Left: CT. Right: PSMA PET, same axial level, 68Ga tracer. PET matrix 256×256, 2.7 mm in-plane voxel size. Facial anatomy redacted by setting a rectangular region of the head to black.
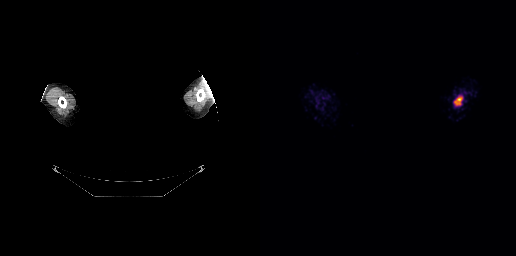
Coordinates are pixels of the whole 516×256 image, on the PET (right) panel. PSMA-avid tumor lesion bounding box (x0, y0)-(x1, y1): (455, 97)-(461, 104).